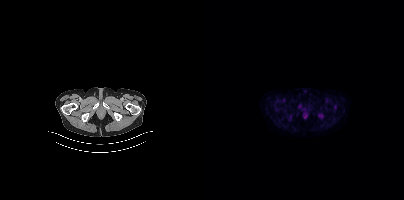
Findings: No PSMA-avid tumor lesions on this slice.
- Two-panel axial: CT | PSMA PET, 18F-PSMA tracer
- acquired on Siemens Biograph mCT Flow 20